The head region is masked for de-identification.
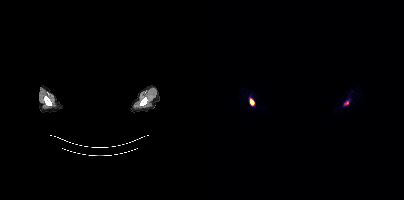
Coordinates are pixels of the whole 404×200 image, on the PET (right) panel. PSMA-avid tumor lesion bounding boxes (x1, y1, x2, y2): x1=249 y1=98 x2=254 y2=105 / x1=344 y1=101 x2=348 y2=104.